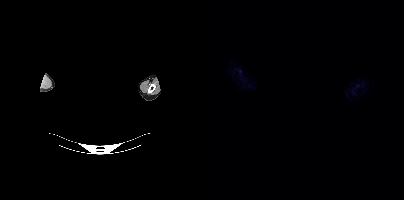
This slice has no annotated PSMA-avid lesion. Face de-identified by blanking a block of the head. Left: CT. Right: PSMA PET, same axial level, 18F tracer. Slice 455 of 466.